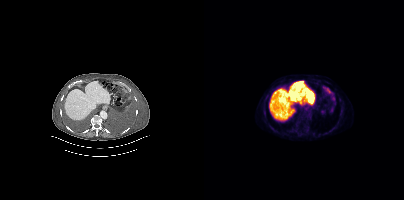
Paired axial CT (left) and PSMA PET (right), [18F]PSMA-1007 tracer. PET matrix 200×200, 4.1 mm in-plane voxel size.
Coordinates are pixels of the whole 404×200 image, on the PET (right) panel. PSMA-avid tumor lesion bounding boxes:
| # | x0 | y0 | x1 | y1 |
|---|---|---|---|---|
| 1 | 323 | 87 | 331 | 93 |
Small PSMA-avid foci (2 to 4 PET voxels across) near (center x, center y): (333, 98); (303, 104); (332, 111).